- Two-panel axial: CT | PSMA PET, 68Ga tracer
- slice position z = 249 mm
- PET matrix 200×200, 4.1 mm in-plane voxel size
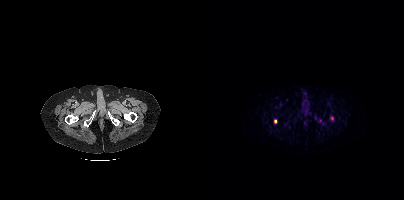
Findings: Coordinates are pixels of the whole 404×200 image, on the PET (right) panel. Small PSMA-avid focus (2 to 4 PET voxels across) near (center x, center y): (275, 121).